Technique: Two-panel axial: CT | PSMA PET, [18F]PSMA-1007 tracer. acquired on Siemens Biograph mCT Flow 20.
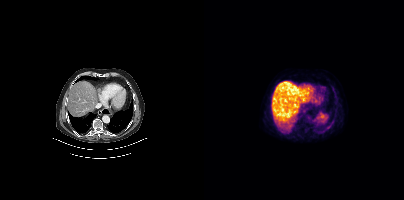
Findings: No tumor lesions annotated on this slice.